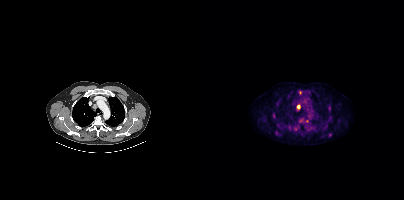
{"image_size":[404,200],"boxes_on":"pet_panel","coord_format":"x0,y0,x1,y1","lesion_bboxes":[[297,104,300,109]],"small_foci_centers":[[300,92],[307,120],[326,125]],"modality":"PSMA PET/CT","view":"axial","tracer":"18F"}